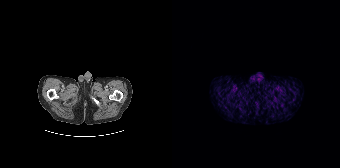
Negative for PSMA-avid disease on this slice. Two-panel axial: CT | PSMA PET, [68Ga]Ga-PSMA-11 tracer. Acquired on Siemens Biograph 64-4R TruePoint. Slice 43 of 195. PET matrix 168×168, 4.1 mm in-plane voxel size.